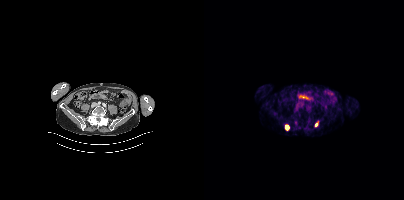
Findings: Coordinates are pixels of the whole 404×200 image, on the PET (right) panel. PSMA-avid tumor lesion bounding box (x0,y0,x1,y1): [285,124,289,130]. Small PSMA-avid focus (2 to 4 PET voxels across) near (center x, center y): (316, 124).
- Left: CT. Right: PSMA PET, same axial level, [18F]PSMA-1007 tracer
- slice 146 of 427